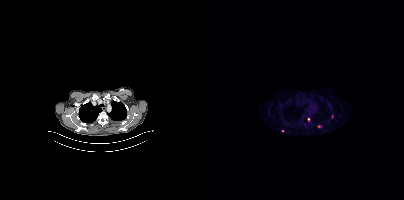
{"image_size":[404,200],"boxes_on":"pet_panel","coord_format":"x0,y0,x1,y1","partial":true,"lesion_bboxes":[],"small_foci_centers":[[332,116],[282,130],[304,124],[318,125]],"modality":"PSMA PET/CT","view":"axial","tracer":"[18F]PSMA-1007"}